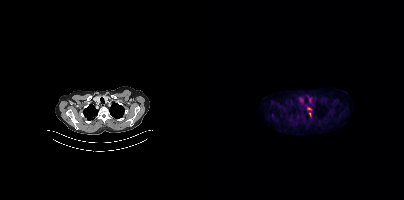
{"image_size":[404,200],"boxes_on":"pet_panel","coord_format":"x0,y0,x1,y1","partial":true,"lesion_bboxes":[[307,107,311,110],[309,112,311,116]],"modality":"PSMA PET/CT","view":"axial","tracer":"[18F]PSMA-1007"}